Paired axial CT (left) and PSMA PET (right), [18F]PSMA-1007 tracer. Slice position z = -876 mm.
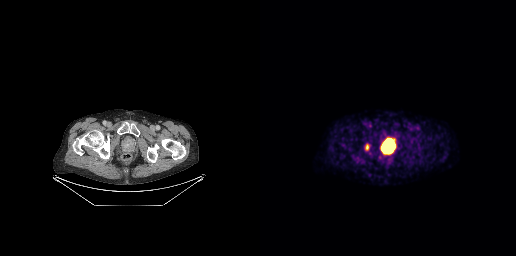
Coordinates are pixels of the whole 516×256 image, on the PET (right) panel. PSMA-avid tumor lesion bounding boxes:
| # | x0 | y0 | x1 | y1 |
|---|---|---|---|---|
| 1 | 383 | 139 | 394 | 152 |
| 2 | 365 | 144 | 369 | 150 |